Technique: Paired axial CT (left) and PSMA PET (right), 68Ga tracer.
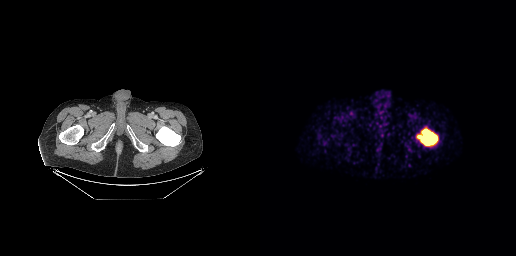
Findings: Coordinates are pixels of the whole 516×256 image, on the PET (right) panel. PSMA-avid tumor lesion bounding box (x0, y0)-(x1, y1): (417, 128)-(438, 145).